Paired axial CT (left) and PSMA PET (right), [18F]PSMA-1007 tracer. Slice 261 of 383.
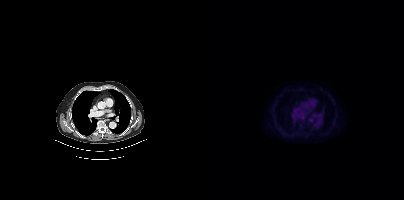
Coordinates are pixels of the whole 404×200 image, on the PET (right) panel. Small PSMA-avid focus (2 to 4 PET voxels across) near (center x, center y): (309, 119).